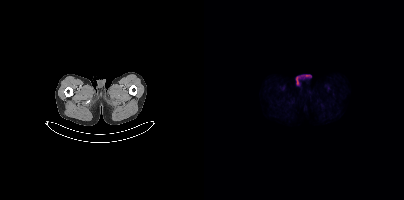
No PSMA-avid tumor lesions on this slice.